modality: PSMA PET/CT | tracer: 18F | view: axial | PET matrix: 200×200 | de-identification: head region blacked out before release
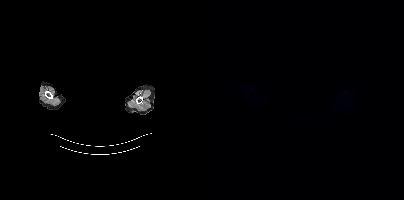
No tumor lesions annotated on this slice.